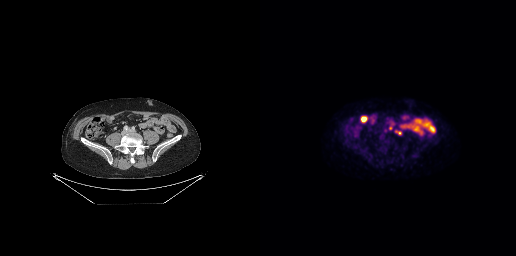
Technique: Two-panel axial: CT | PSMA PET, 18F tracer. acquired on GE Discovery 690.
Findings: Coordinates are pixels of the whole 516×256 image, on the PET (right) panel. Small PSMA-avid foci (2 to 4 PET voxels across) near (center x, center y): (399, 133); (390, 128).